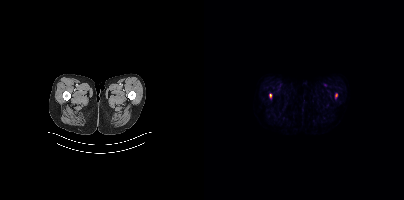
Technique: Paired axial CT (left) and PSMA PET (right), 18F-PSMA tracer. acquired on Siemens Biograph mCT Flow 20. slice 27 of 429. PET matrix 200×200, 4.1 mm in-plane voxel size.
Findings: Coordinates are pixels of the whole 404×200 image, on the PET (right) panel. Small PSMA-avid foci (2 to 4 PET voxels across) near (center x, center y): (270, 95); (336, 95).